Left: CT. Right: PSMA PET, same axial level, 18F tracer. Acquired on Siemens Biograph mCT Flow 20.
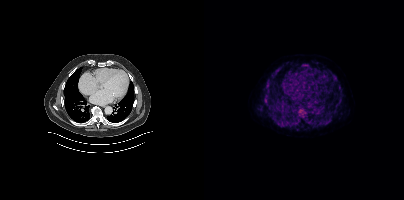
Coordinates are pixels of the whole 404×200 image, on the PET (right) panel. PSMA-avid tumor lesion bounding boxes (partial; 2 more foci not listed):
| # | x0 | y0 | x1 | y1 |
|---|---|---|---|---|
| 1 | 298 | 107 | 307 | 117 |
| 2 | 265 | 80 | 270 | 86 |
| 3 | 326 | 114 | 332 | 123 |
| 4 | 264 | 96 | 268 | 101 |
| 5 | 275 | 120 | 280 | 125 |
| 6 | 272 | 73 | 276 | 77 |
| 7 | 339 | 97 | 341 | 101 |
| 8 | 308 | 121 | 312 | 124 |
| 9 | 269 | 113 | 272 | 117 |
| 10 | 276 | 68 | 280 | 71 |
| 11 | 338 | 84 | 340 | 88 |
Small PSMA-avid foci (2 to 4 PET voxels across) near (center x, center y): (267, 105); (305, 65); (267, 89).